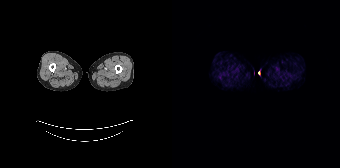
{"modality":"PSMA PET/CT","view":"axial","tracer":"68Ga","image_size":[340,168],"boxes_on":"pet_panel","coord_format":"x0,y0,x1,y1","psma_avid_lesions":false}